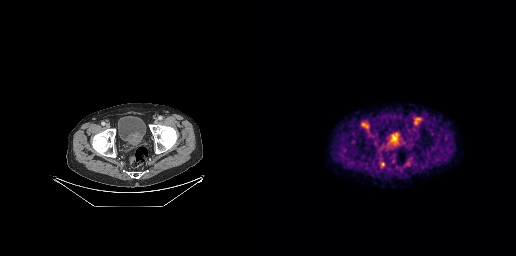
Two-panel axial: CT | PSMA PET, 18F-PSMA tracer. Slice 68 of 263.
Coordinates are pixels of the whole 516×256 image, on the PET (right) panel. PSMA-avid tumor lesion bounding boxes:
| # | x0 | y0 | x1 | y1 |
|---|---|---|---|---|
| 1 | 380 | 162 | 384 | 166 |